Two-panel axial: CT | PSMA PET, 68Ga-PSMA tracer. Acquired on Siemens Biograph 64-4R TruePoint.
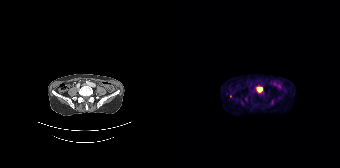
Coordinates are pixels of the whole 340×168 image, on the PET (right) panel. PSMA-avid tumor lesion bounding boxes (partial; 1 more focus not listed):
| # | x0 | y0 | x1 | y1 |
|---|---|---|---|---|
| 1 | 257 | 88 | 262 | 91 |
Small PSMA-avid foci (2 to 4 PET voxels across) near (center x, center y): (242, 101); (272, 103).